Two-panel axial: CT | PSMA PET, [18F]PSMA-1007 tracer. Acquired on Siemens Biograph mCT Flow 20.
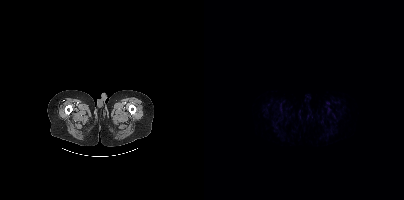
No tumor lesions annotated on this slice.